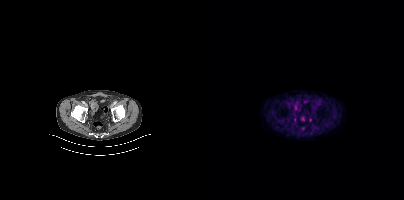
{"modality":"PSMA PET/CT","view":"axial","tracer":"[18F]PSMA-1007","image_size":[404,200],"boxes_on":"pet_panel","coord_format":"x0,y0,x1,y1","psma_avid_lesions":false}